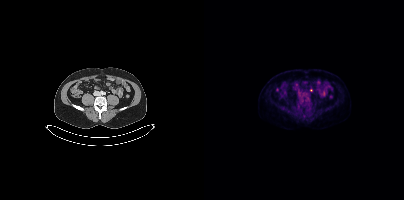
modality: PSMA PET/CT | tracer: [18F]PSMA-1007 | view: axial
Coordinates are pixels of the whole 404×200 image, on the PET (right) panel. Small PSMA-avid focus (2 to 4 PET voxels across) near (center x, center y): (311, 90).